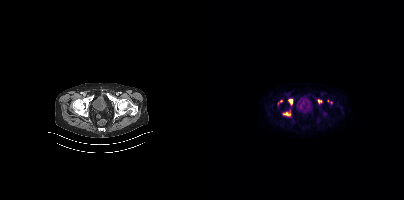
{"modality":"PSMA PET/CT","view":"axial","tracer":"18F","image_size":[404,200],"boxes_on":"pet_panel","coord_format":"x0,y0,x1,y1","partial":true,"lesion_bboxes":[[288,99,292,104],[283,112,290,115],[318,99,321,103]],"small_foci_centers":[[328,101]]}